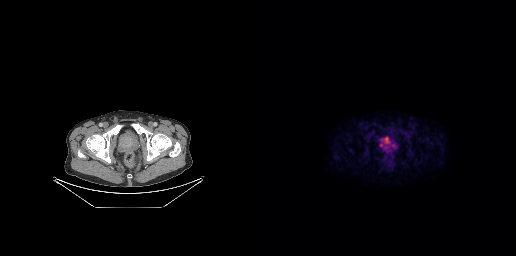
{"modality":"PSMA PET/CT","view":"axial","tracer":"18F","image_size":[516,256],"boxes_on":"pet_panel","coord_format":"x0,y0,x1,y1","lesion_bboxes":[[380,136,396,149]]}